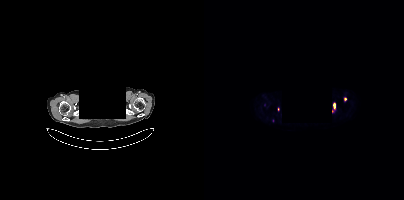
{"modality":"PSMA PET/CT","view":"axial","tracer":"18F","image_size":[404,200],"boxes_on":"pet_panel","coord_format":"x0,y0,x1,y1","deidentification":"facial region redacted","partial":true,"lesion_bboxes":[[334,103,335,107]],"small_foci_centers":[[345,99]]}